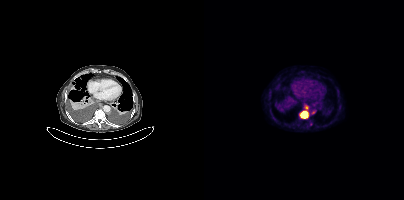
{"modality":"PSMA PET/CT","view":"axial","tracer":"18F-PSMA","image_size":[404,200],"boxes_on":"pet_panel","coord_format":"x0,y0,x1,y1","lesion_bboxes":[[300,111,308,118],[304,105,308,109]]}